- Two-panel axial: CT | PSMA PET, 18F-PSMA tracer
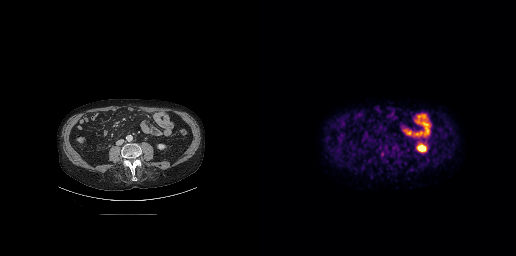
Findings: Coordinates are pixels of the whole 516×256 image, on the PET (right) panel. PSMA-avid tumor lesion bounding boxes (x0, y0)-(x1, y1): (380, 150)-(387, 158) / (392, 144)-(398, 150).